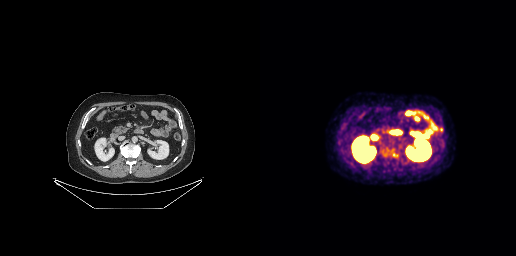
Paired axial CT (left) and PSMA PET (right), 18F-PSMA tracer. Acquired on GE Discovery 690. Coordinates are pixels of the whole 516×256 image, on the PET (right) panel. Small PSMA-avid focus (2 to 4 PET voxels across) near (center x, center y): (441, 129).